Paired axial CT (left) and PSMA PET (right), [18F]PSMA-1007 tracer. Acquired on Siemens Biograph mCT Flow 20. Slice position z = -1350 mm.
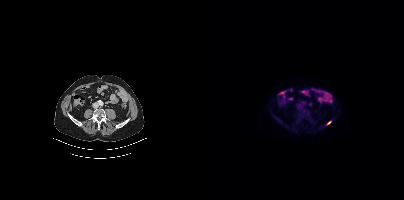
Coordinates are pixels of the whole 404×200 image, on the PET (right) panel. PSMA-avid tumor lesion bounding boxes:
| # | x0 | y0 | x1 | y1 |
|---|---|---|---|---|
| 1 | 327 | 121 | 331 | 125 |